modality: PSMA PET/CT | tracer: 18F | view: axial | PET matrix: 256×256
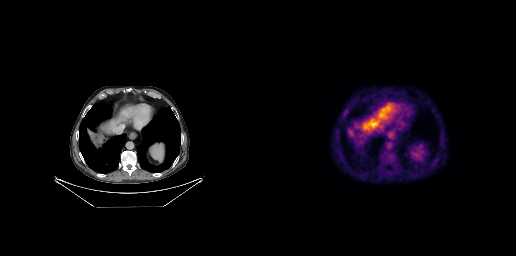
No tumor lesions annotated on this slice.